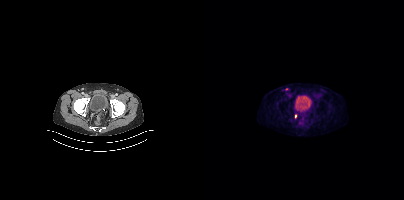
Coordinates are pixels of the whole 404×200 image, on the PET (right) panel. Small PSMA-avid foci (2 to 4 PET voxels across) near (center x, center y): (295, 116) | (286, 88).